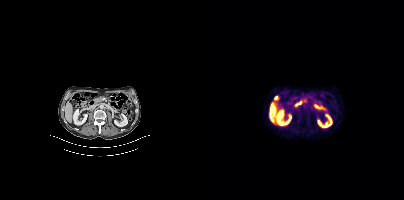
No tumor lesions annotated on this slice. Paired axial CT (left) and PSMA PET (right), [18F]PSMA-1007 tracer. PET matrix 200×200, 4.1 mm in-plane voxel size.